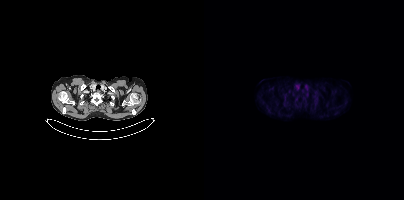
modality: PSMA PET/CT | tracer: 18F | view: axial | PET matrix: 200×200
No PSMA-avid tumor lesions on this slice.